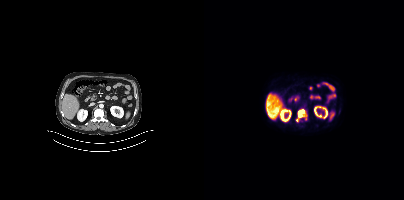
modality: PSMA PET/CT | tracer: 18F-PSMA | view: axial | PET matrix: 200×200
Coordinates are pixels of the whole 404×200 image, on the PET (right) panel. PSMA-avid tumor lesion bounding box (x1, y1, x2, y2): x1=296 y1=109 x2=307 y2=121.